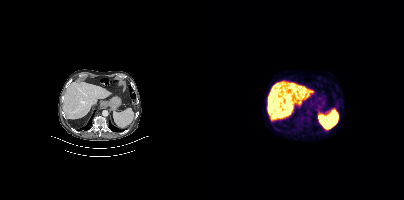
- Two-panel axial: CT | PSMA PET, 18F tracer
- acquired on Siemens Biograph mCT Flow 20
- slice 215 of 427
- PET matrix 200×200, 4.1 mm in-plane voxel size
Findings: Negative for PSMA-avid disease on this slice.